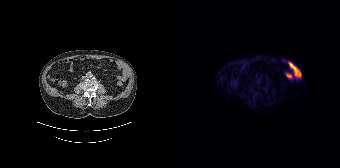
No tumor lesions annotated on this slice.